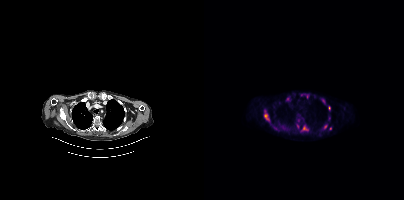
Coordinates are pixels of the whole 404×200 image, on the PET (right) panel. PSMA-avid tumor lesion bounding boxes (x1, y1, x2, y2): x1=301 y1=125 x2=308 y2=131 | x1=264 y1=111 x2=269 y2=121 | x1=323 y1=124 x2=327 y2=129 | x1=321 y1=99 x2=325 y2=103. Small PSMA-avid foci (2 to 4 PET voxels across) near (center x, center y): (287, 100) | (329, 107) | (329, 118) | (330, 128) | (307, 96) | (298, 120) | (301, 94) | (297, 126).